Two-panel axial: CT | PSMA PET, [68Ga]Ga-PSMA-11 tracer. Acquired on Siemens Biograph mCT Flow 20.
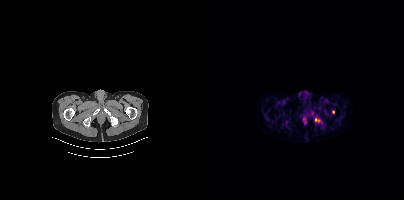
Coordinates are pixels of the whole 404×200 image, on the PET (right) panel. PSMA-avid tumor lesion bounding box (x0, y0)-(x1, y1): (315, 118)-(319, 121). Small PSMA-avid focus (2 to 4 PET voxels across) near (center x, center y): (333, 112).